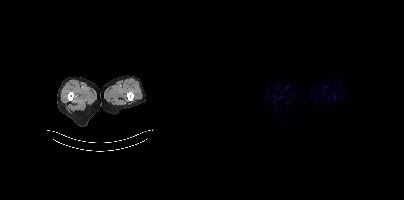
No PSMA-avid tumor lesions on this slice. Left: CT. Right: PSMA PET, same axial level, 18F tracer. Acquired on Siemens Biograph mCT Flow 20. Slice 15 of 395.